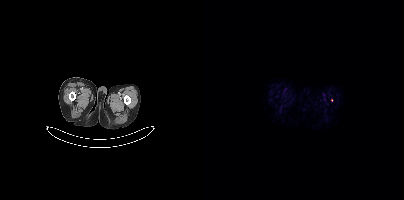
Findings: Coordinates are pixels of the whole 404×200 image, on the PET (right) panel. Small PSMA-avid focus (2 to 4 PET voxels across) near (center x, center y): (331, 100).
- Paired axial CT (left) and PSMA PET (right), [18F]PSMA-1007 tracer
- acquired on Siemens Biograph mCT Flow 20